Technique: Paired axial CT (left) and PSMA PET (right), [18F]PSMA-1007 tracer. acquired on Siemens Biograph mCT Flow 20. slice 8 of 377. PET matrix 200×200, 4.1 mm in-plane voxel size.
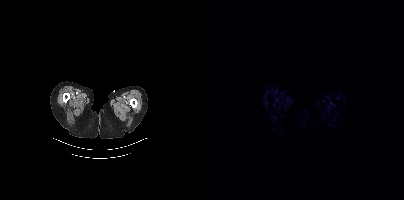
Findings: No tumor lesions annotated on this slice.